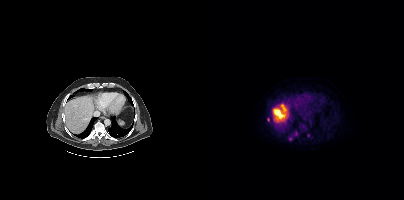
Coordinates are pixels of the whole 404×200 image, on the PET (right) panel. (showing 3 of 4 foci) PSMA-avid tumor lesion bounding box (x0,y0,x1,y1): [289,136,292,140]. Small PSMA-avid foci (2 to 4 PET voxels across) near (center x, center y): (268, 119), (308, 135).